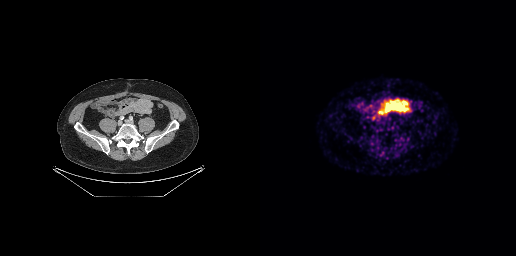
{"image_size":[516,256],"boxes_on":"pet_panel","coord_format":"x0,y0,x1,y1","lesion_bboxes":[[371,115,377,120]],"modality":"PSMA PET/CT","view":"axial","tracer":"68Ga-PSMA"}